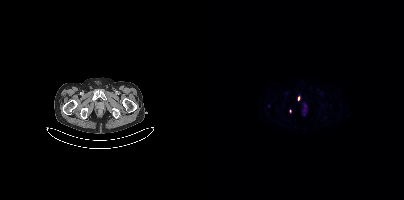
{"modality":"PSMA PET/CT","view":"axial","tracer":"[68Ga]Ga-PSMA-11","image_size":[404,200],"boxes_on":"pet_panel","coord_format":"x0,y0,x1,y1","partial":true,"lesion_bboxes":[[298,96,299,100]]}